Technique: Paired axial CT (left) and PSMA PET (right), 18F-PSMA tracer. acquired on Siemens Biograph mCT Flow 20. PET matrix 200×200, 4.1 mm in-plane voxel size.
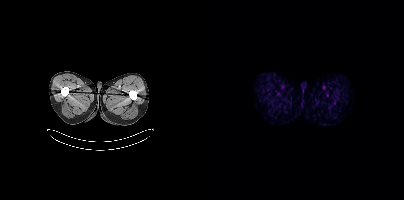
Findings: Negative for PSMA-avid disease on this slice.